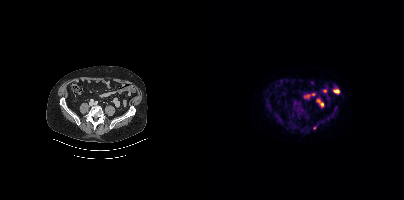
Coordinates are pixels of the whole 404×200 image, on the PET (right) panel. Small PSMA-avid focus (2 to 4 PET voxels across) near (center x, center y): (314, 128).